Technique: Paired axial CT (left) and PSMA PET (right), 18F-PSMA tracer. slice position z = -988 mm. PET matrix 200×200, 4.1 mm in-plane voxel size.
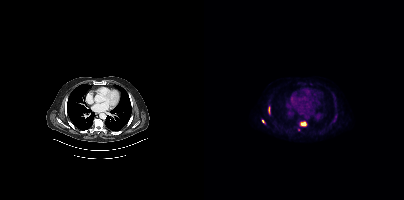
Findings: Coordinates are pixels of the whole 404×200 image, on the PET (right) panel. PSMA-avid tumor lesion bounding boxes (x0, y0)-(x1, y1): (301, 122)-(306, 125) | (268, 106)-(270, 114) | (333, 115)-(336, 122). Small PSMA-avid foci (2 to 4 PET voxels across) near (center x, center y): (263, 121) | (298, 129).